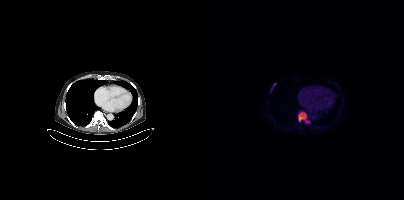
{"modality":"PSMA PET/CT","view":"axial","tracer":"18F-PSMA","image_size":[404,200],"boxes_on":"pet_panel","coord_format":"x0,y0,x1,y1","lesion_bboxes":[[298,111,309,123]],"small_foci_centers":[[274,84],[271,89]]}